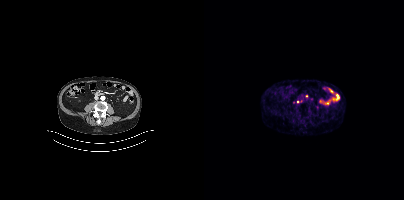
Coordinates are pixels of the whole 404×200 image, on the PET (right) panel. (showing 2 of 4 foci) Small PSMA-avid foci (2 to 4 PET voxels across) near (center x, center y): (306, 96) | (298, 101).